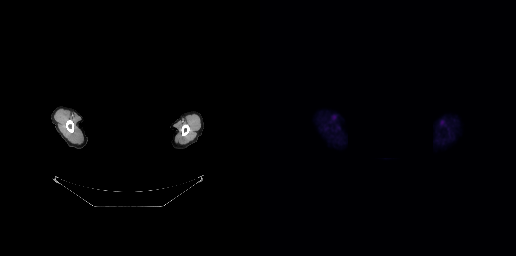
No PSMA-avid tumor lesions on this slice. The head region is masked for de-identification. Paired axial CT (left) and PSMA PET (right), 18F tracer. PET matrix 256×256, 2.7 mm in-plane voxel size.